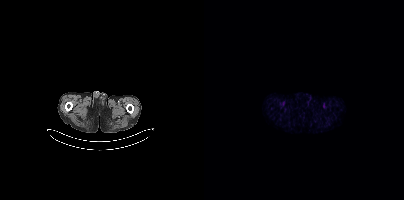
{"modality":"PSMA PET/CT","view":"axial","tracer":"[18F]PSMA-1007","image_size":[404,200],"boxes_on":"pet_panel","coord_format":"x0,y0,x1,y1","partial":true,"lesion_bboxes":[]}